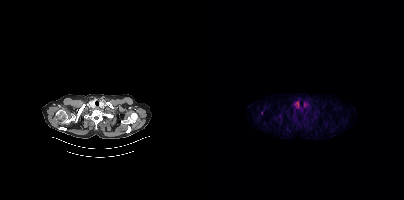
Two-panel axial: CT | PSMA PET, 18F tracer. Slice 336 of 427. PET matrix 200×200, 4.1 mm in-plane voxel size. Coordinates are pixels of the whole 404×200 image, on the PET (right) panel. Small PSMA-avid focus (2 to 4 PET voxels across) near (center x, center y): (261, 112).